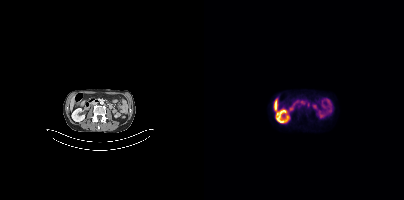
Findings: Coordinates are pixels of the whole 404×200 image, on the PET (right) panel. PSMA-avid tumor lesion bounding box (x0, y0)-(x1, y1): (307, 102)-(309, 106). Small PSMA-avid focus (2 to 4 PET voxels across) near (center x, center y): (302, 101).
- Left: CT. Right: PSMA PET, same axial level, [18F]PSMA-1007 tracer
- acquired on Siemens Biograph mCT Flow 20
- slice 160 of 423